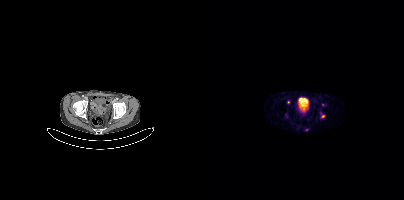
Coordinates are pixels of the whole 404×200 image, on the PET (right) panel. Small PSMA-avid foci (2 to 4 PET voxels across) near (center x, center y): (323, 116) / (288, 102) / (322, 104).